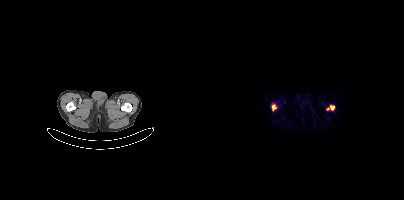
Two-panel axial: CT | PSMA PET, 68Ga tracer.
Coordinates are pixels of the whole 404×200 image, on the PET (right) panel. PSMA-avid tumor lesion bounding boxes:
| # | x0 | y0 | x1 | y1 |
|---|---|---|---|---|
| 1 | 328 | 105 | 334 | 110 |
| 2 | 272 | 105 | 276 | 110 |